Two-panel axial: CT | PSMA PET, [18F]PSMA-1007 tracer.
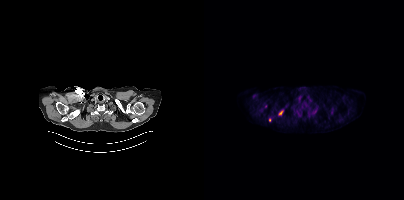
Coordinates are pixels of the whole 404×200 image, on the PET (right) panel. (showing 2 of 3 foci) PSMA-avid tumor lesion bounding box (x0, y0)-(x1, y1): (278, 111)-(282, 115). Small PSMA-avid focus (2 to 4 PET voxels across) near (center x, center y): (269, 119).